Paired axial CT (left) and PSMA PET (right), 18F tracer.
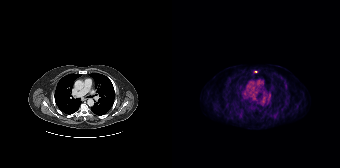
Coordinates are pixels of the whole 340×168 image, on the PET (right) panel. (showing 1 of 2 foci) Small PSMA-avid focus (2 to 4 PET voxels across) near (center x, center y): (255, 71).